- Left: CT. Right: PSMA PET, same axial level, [18F]PSMA-1007 tracer
- slice 429 of 429
- PET matrix 200×200, 4.1 mm in-plane voxel size
- a rectangle over the head was blacked out to remove identifiable facial features
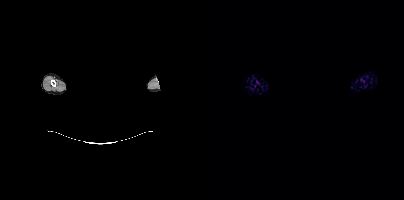
Findings: No tumor lesions annotated on this slice.